Left: CT. Right: PSMA PET, same axial level, 18F tracer.
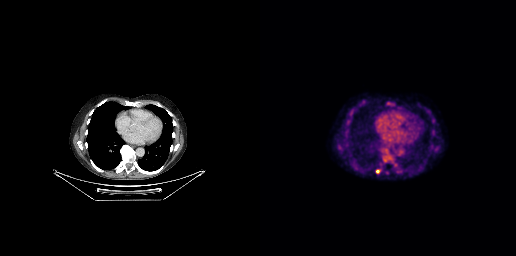
Coordinates are pixels of the whole 516×256 image, on the PET (right) panel. PSMA-avid tumor lesion bounding box (x1, y1, x2, y2): x1=376 y1=169 x2=379 y2=173.